Technique: Paired axial CT (left) and PSMA PET (right), 18F-PSMA tracer.
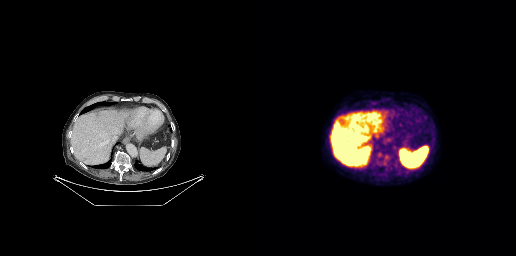
Findings: Coordinates are pixels of the whole 516×256 image, on the PET (right) panel. Small PSMA-avid foci (2 to 4 PET voxels across) near (center x, center y): (379, 154) (386, 156).